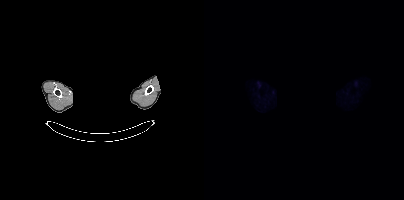
Paired axial CT (left) and PSMA PET (right), 18F-PSMA tracer. Acquired on Siemens Biograph mCT Flow 20. De-identified by setting a box covering the face to black before release. Negative for PSMA-avid disease on this slice.